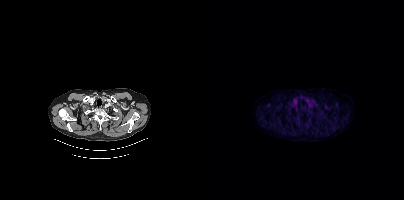
{"modality":"PSMA PET/CT","view":"axial","tracer":"18F-PSMA","image_size":[404,200],"boxes_on":"pet_panel","coord_format":"x0,y0,x1,y1","psma_avid_lesions":false}